Technique: Two-panel axial: CT | PSMA PET, 18F-PSMA tracer. acquired on Siemens Biograph mCT Flow 20. PET matrix 200×200, 4.1 mm in-plane voxel size.
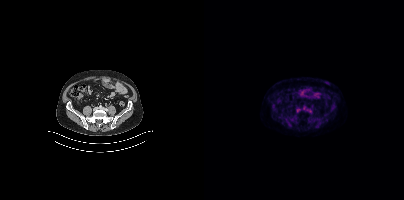
Findings: Coordinates are pixels of the whole 404×200 image, on the PET (right) panel. PSMA-avid tumor lesion bounding box (x0, y0)-(x1, y1): (296, 107)-(300, 112).